Two-panel axial: CT | PSMA PET, 68Ga tracer. Slice 59 of 195. PET matrix 168×168, 4.1 mm in-plane voxel size.
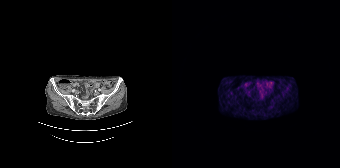
This slice has no annotated PSMA-avid lesion.